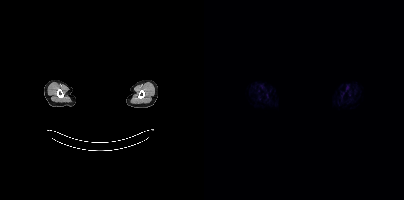
{"modality":"PSMA PET/CT","view":"axial","tracer":"68Ga","image_size":[404,200],"boxes_on":"pet_panel","coord_format":"x0,y0,x1,y1","psma_avid_lesions":false,"deidentification":"privacy mask over head"}